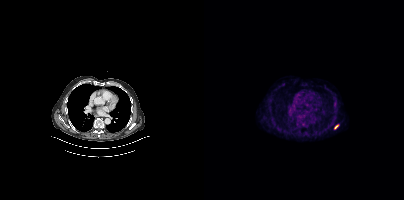
Coordinates are pixels of the whole 404×200 image, on the PET (right) panel. PSMA-avid tumor lesion bounding box (x0, y0)-(x1, y1): (334, 125)-(338, 128).